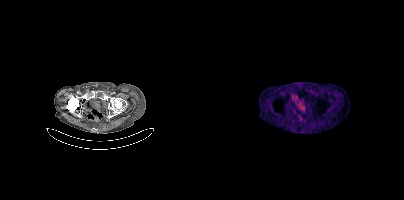
Coordinates are pixels of the whole 404×200 image, on the PET (right) panel. PSMA-avid tumor lesion bounding box (x0, y0)-(x1, y1): (300, 105)-(304, 109). Small PSMA-avid focus (2 to 4 PET voxels across) near (center x, center y): (296, 97).